- Two-panel axial: CT | PSMA PET, 18F-PSMA tracer
- acquired on GE Discovery 690
- slice position z = -480 mm
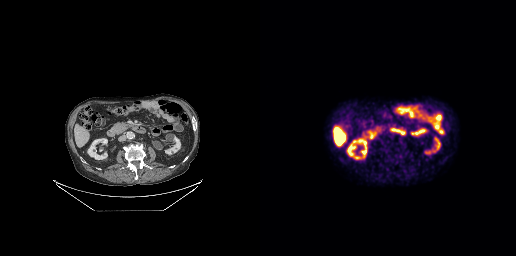
Findings: Negative for PSMA-avid disease on this slice.